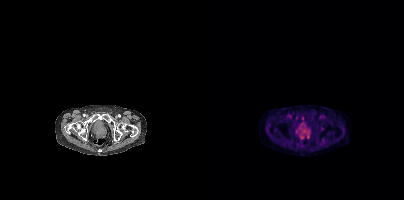
modality: PSMA PET/CT | tracer: 18F-PSMA | view: axial
Coordinates are pixels of the whole 404×200 image, on the PET (right) panel. PSMA-avid tumor lesion bounding boxes (x0, y0)-(x1, y1): (304, 133)-(309, 138) | (301, 134)-(303, 139). Small PSMA-avid foci (2 to 4 PET voxels across) near (center x, center y): (302, 117) | (323, 139).